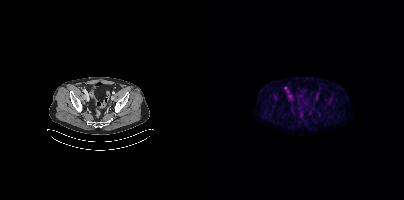
Coordinates are pixels of the whole 404×200 image, on the PET (right) panel. Small PSMA-avid focus (2 to 4 PET voxels across) near (center x, center y): (285, 87). Paired axial CT (left) and PSMA PET (right), [18F]PSMA-1007 tracer. Acquired on Siemens Biograph mCT Flow 20.